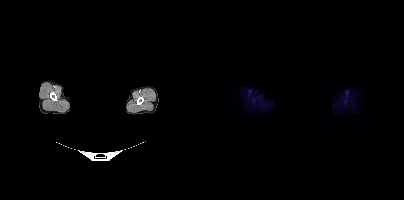
Head region blanked for anonymization (face removed). Two-panel axial: CT | PSMA PET, 18F tracer. PET matrix 200×200, 4.1 mm in-plane voxel size. Negative for PSMA-avid disease on this slice.